modality: PSMA PET/CT | tracer: 18F-PSMA | view: axial | PET matrix: 200×200
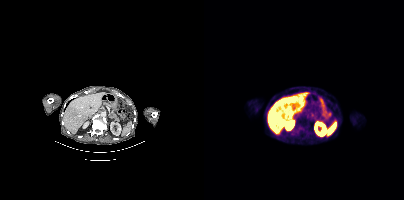
Negative for PSMA-avid disease on this slice.